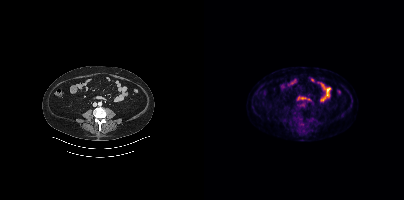
Two-panel axial: CT | PSMA PET, 18F-PSMA tracer. Negative for PSMA-avid disease on this slice.